Technique: Two-panel axial: CT | PSMA PET, [18F]PSMA-1007 tracer. acquired on Siemens Biograph mCT Flow 20. slice position z = -975 mm. PET matrix 200×200, 4.1 mm in-plane voxel size.
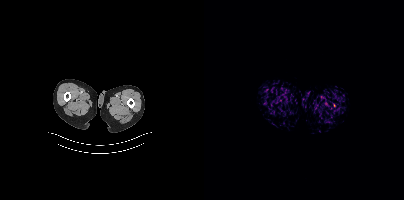
Findings: Negative for PSMA-avid disease on this slice.